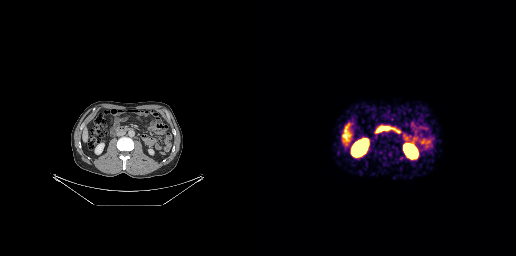
Negative for PSMA-avid disease on this slice. Two-panel axial: CT | PSMA PET, [68Ga]Ga-PSMA-11 tracer. Slice 120 of 263.